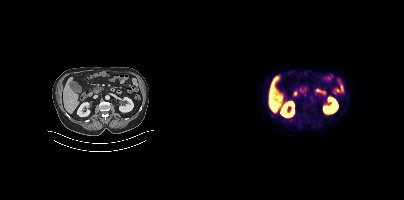
Technique: Two-panel axial: CT | PSMA PET, 18F tracer. slice position z = -1216 mm. PET matrix 200×200, 4.1 mm in-plane voxel size.
Findings: Coordinates are pixels of the whole 404×200 image, on the PET (right) panel. Small PSMA-avid focus (2 to 4 PET voxels across) near (center x, center y): (304, 94).